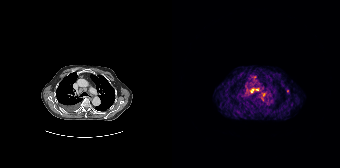
Coordinates are pixels of the whole 340×168 image, on the PET (right) panel. PSMA-avid tumor lesion bounding box (x0, y0)-(x1, y1): (250, 88)-(259, 93). Small PSMA-avid focus (2 to 4 PET voxels across) near (center x, center y): (287, 91).